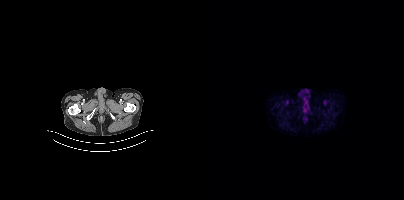
No PSMA-avid tumor lesions on this slice.